Technique: Two-panel axial: CT | PSMA PET, 18F-PSMA tracer. slice 139 of 466. PET matrix 200×200, 4.1 mm in-plane voxel size.
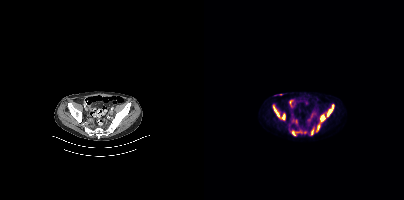
Findings: Coordinates are pixels of the whole 404×200 image, on the PET (right) panel. PSMA-avid tumor lesion bounding boxes (x1, y1, x2, y2): x1=272 y1=104 x2=285 y2=120 | x1=327 y1=104 x2=334 y2=116 | x1=320 y1=114 x2=325 y2=121 | x1=292 y1=131 x2=295 y2=135 | x1=317 y1=125 x2=319 y2=129 | x1=311 y1=130 x2=313 y2=134.